Technique: Paired axial CT (left) and PSMA PET (right), 18F-PSMA tracer. acquired on GE Discovery 690. slice 22 of 263. PET matrix 256×256, 2.7 mm in-plane voxel size.
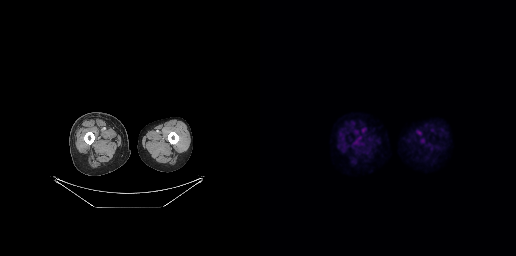
Findings: No tumor lesions annotated on this slice.